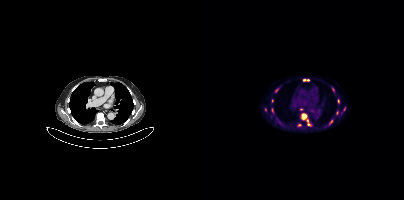
Coordinates are pixels of the whole 404×200 image, on the PET (right) panel. (showing 12 of 13 foci) PSMA-avid tumor lesion bounding boxes (x1, y1, x2, y2): x1=301 y1=113 x2=311 y2=125 / x1=303 y1=79 x2=309 y2=81 / x1=272 y1=108 x2=273 y2=112. Small PSMA-avid foci (2 to 4 PET voxels across) near (center x, center y): (330, 122) / (276, 90) / (338, 100) / (337, 112) / (272, 101) / (299, 124) / (332, 88) / (344, 108) / (265, 109).